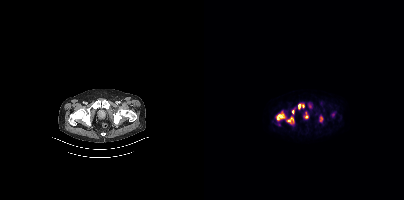
- Left: CT. Right: PSMA PET, same axial level, 18F tracer
Findings: Coordinates are pixels of the whole 404×200 image, on the PET (right) panel. (showing 8 of 9 foci) PSMA-avid tumor lesion bounding boxes (x0, y0)-(x1, y1): (277, 114)-(284, 119); (287, 117)-(294, 123); (320, 116)-(322, 121); (298, 104)-(300, 108). Small PSMA-avid foci (2 to 4 PET voxels across) near (center x, center y): (306, 116); (310, 106); (303, 105); (292, 111).